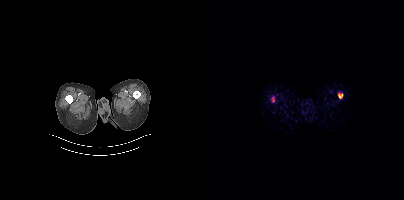
Negative for PSMA-avid disease on this slice.
modality: PSMA PET/CT | tracer: [68Ga]Ga-PSMA-11 | view: axial